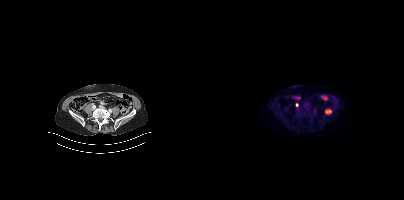
Coordinates are pixels of the whole 404×200 image, on the PET (right) panel. Small PSMA-avid focus (2 to 4 PET voxels across) near (center x, center y): (296, 104).